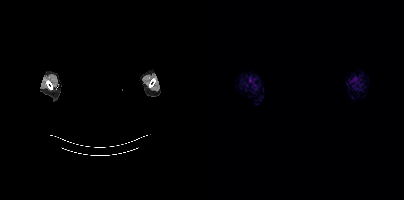
{"modality":"PSMA PET/CT","view":"axial","tracer":"18F-PSMA","image_size":[404,200],"boxes_on":"pet_panel","coord_format":"x0,y0,x1,y1","deidentification":"privacy mask over head","psma_avid_lesions":false}